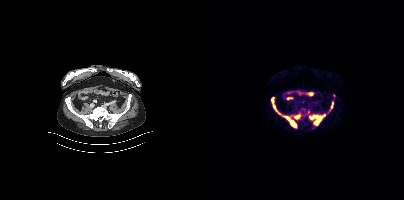
{"image_size":[404,200],"boxes_on":"pet_panel","coord_format":"x0,y0,x1,y1","partial":true,"lesion_bboxes":[[309,114,325,125],[283,116,296,127],[271,97,281,115],[294,115,300,119],[331,102,333,107]],"modality":"PSMA PET/CT","view":"axial","tracer":"18F-PSMA"}